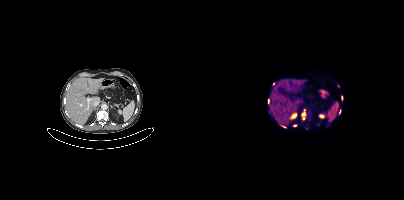
Technique: Two-panel axial: CT | PSMA PET, [18F]PSMA-1007 tracer.
Findings: Coordinates are pixels of the whole 404×200 image, on the PET (right) panel. (showing 7 of 10 foci) PSMA-avid tumor lesion bounding boxes (x0, y0)-(x1, y1): (302, 111)-(305, 120) | (281, 125)-(285, 127) | (268, 99)-(269, 103). Small PSMA-avid foci (2 to 4 PET voxels across) near (center x, center y): (318, 125) | (339, 111) | (338, 85) | (273, 83).